modality: PSMA PET/CT | tracer: [18F]PSMA-1007 | view: axial
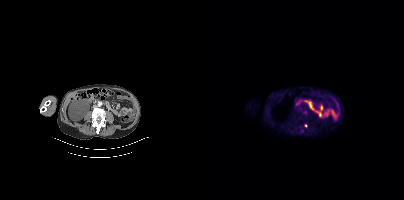
Coordinates are pixels of the whole 404×200 image, on the PET (right) panel. Small PSMA-avid focus (2 to 4 PET voxels across) near (center x, center y): (306, 125).